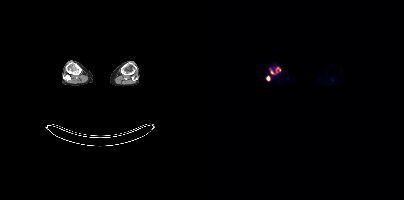
Coordinates are pixels of the whole 404×200 image, on the PET (right) panel. PSMA-avid tumor lesion bounding boxes (x0,y0,x1,y1): [276,68,280,71], [266,76,269,80]. Small PSMA-avid focus (2 to 4 PET voxels across) near (center x, center y): (272, 71).